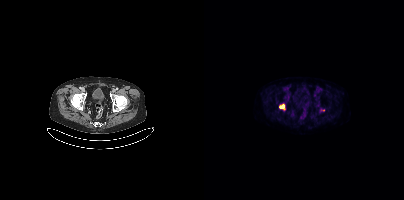
Left: CT. Right: PSMA PET, same axial level, 18F tracer. PET matrix 200×200, 4.1 mm in-plane voxel size.
Coordinates are pixels of the whole 404×200 image, on the PET (right) panel. PSMA-avid tumor lesion bounding boxes (partial; 1 more focus not listed):
| # | x0 | y0 | x1 | y1 |
|---|---|---|---|---|
| 1 | 279 | 104 | 283 | 109 |